Paired axial CT (left) and PSMA PET (right), 68Ga-PSMA tracer. Slice 106 of 195.
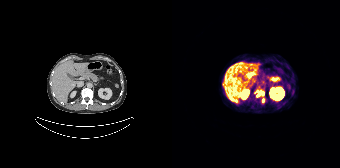
Coordinates are pixels of the whole 340×168 image, on the PET (right) panel. (showing 2 of 3 foci) PSMA-avid tumor lesion bounding box (x0, y0)-(x1, y1): (256, 90)-(264, 96). Small PSMA-avid focus (2 to 4 PET voxels across) near (center x, center y): (263, 100).